- Left: CT. Right: PSMA PET, same axial level, 18F-PSMA tracer
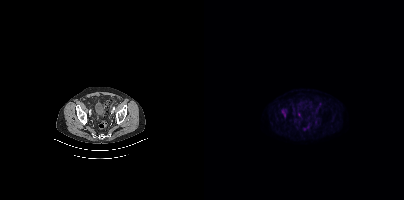
Findings: Coordinates are pixels of the whole 404×200 image, on the PET (right) panel. PSMA-avid tumor lesion bounding box (x0, y0)-(x1, y1): (281, 109)-(287, 117).